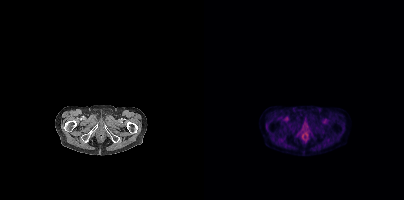
{"modality":"PSMA PET/CT","view":"axial","tracer":"18F-PSMA","image_size":[404,200],"boxes_on":"pet_panel","coord_format":"x0,y0,x1,y1","psma_avid_lesions":false}